- de-identified by setting a box covering the face to black before release
- Left: CT. Right: PSMA PET, same axial level, 18F-PSMA tracer
- acquired on Siemens Biograph mCT Flow 20
- slice 424 of 431
- PET matrix 200×200, 4.1 mm in-plane voxel size
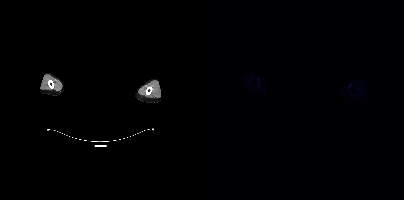
Findings: No tumor lesions annotated on this slice.